- Two-panel axial: CT | PSMA PET, 18F-PSMA tracer
- acquired on Siemens Biograph mCT Flow 20
- slice position z = -932 mm
- PET matrix 200×200, 4.1 mm in-plane voxel size
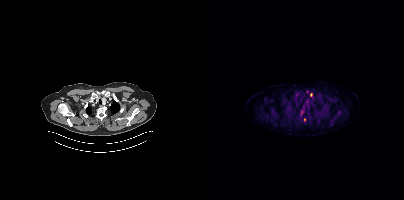
Findings: Coordinates are pixels of the whole 404×200 image, on the PET (right) panel. (showing 4 of 5 foci) Small PSMA-avid foci (2 to 4 PET voxels across) near (center x, center y): (307, 91); (311, 94); (301, 112); (304, 119).